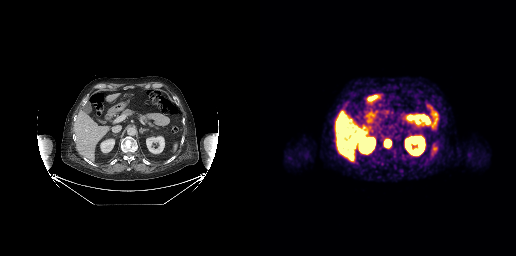
Paired axial CT (left) and PSMA PET (right), 18F tracer. Acquired on GE Discovery 690. Coordinates are pixels of the whole 516×256 image, on the PET (right) panel. PSMA-avid tumor lesion bounding box (x0,y0,x1,y1): [383,138,391,148].